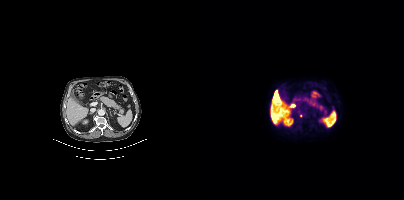
Technique: Paired axial CT (left) and PSMA PET (right), 18F tracer. slice position z = -568 mm.
Findings: Coordinates are pixels of the whole 404×200 image, on the PET (right) panel. Small PSMA-avid focus (2 to 4 PET voxels across) near (center x, center y): (301, 115).